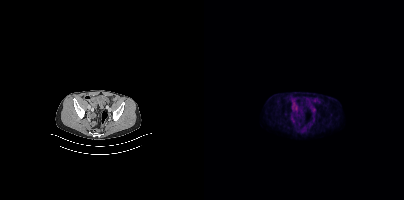
{"image_size":[404,200],"boxes_on":"pet_panel","coord_format":"x0,y0,x1,y1","psma_avid_lesions":false,"modality":"PSMA PET/CT","view":"axial","tracer":"18F-PSMA"}